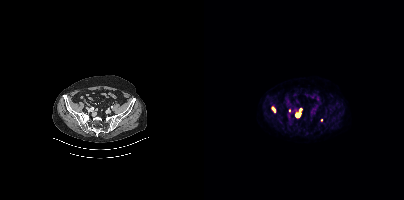
modality: PSMA PET/CT | tracer: [18F]PSMA-1007 | view: axial
Coordinates are pixels of the whole 404×200 image, on the PET (right) panel. (showing 3 of 5 foci) PSMA-avid tumor lesion bounding boxes (x0,y0,x1,y1): [296,113,300,117]; [272,107,275,111]. Small PSMA-avid focus (2 to 4 PET voxels across) near (center x, center y): (289, 110).